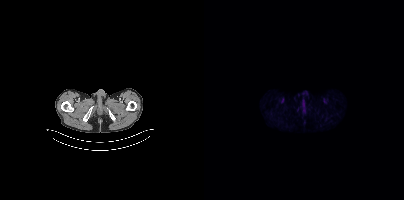
No PSMA-avid tumor lesions on this slice.